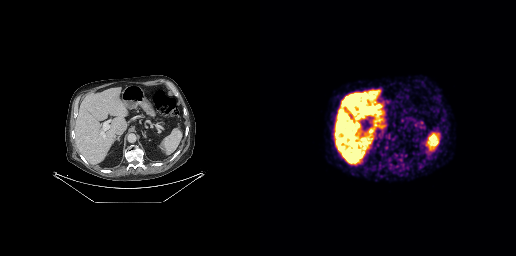
{"modality":"PSMA PET/CT","view":"axial","tracer":"18F-PSMA","image_size":[516,256],"boxes_on":"pet_panel","coord_format":"x0,y0,x1,y1","psma_avid_lesions":false}